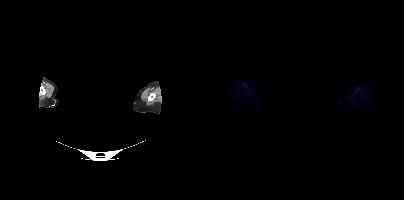
Technique: Two-panel axial: CT | PSMA PET, 18F-PSMA tracer. slice position z = -791 mm.
Note: De-identified by setting a box covering the face to black before release.
Findings: This slice has no annotated PSMA-avid lesion.